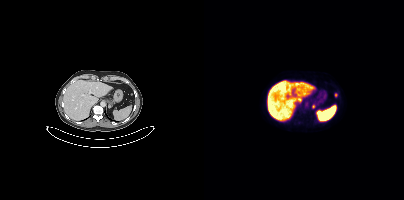
Coordinates are pixels of the whole 404×200 image, on the PET (right) panel. Small PSMA-avid foci (2 to 4 PET voxels across) near (center x, center y): (313, 106); (335, 95). Two-panel axial: CT | PSMA PET, [18F]PSMA-1007 tracer.